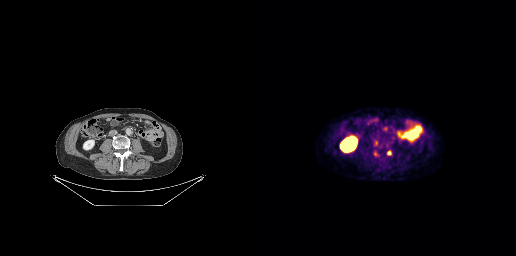
Findings: Coordinates are pixels of the whole 516×256 image, on the PET (right) panel. (showing 6 of 7 foci) PSMA-avid tumor lesion bounding boxes (x0, y0)-(x1, y1): (381, 126)-(388, 131); (375, 141)-(377, 145); (387, 151)-(391, 154); (386, 142)-(388, 146). Small PSMA-avid foci (2 to 4 PET voxels across) near (center x, center y): (392, 129); (375, 152).
- Two-panel axial: CT | PSMA PET, [18F]PSMA-1007 tracer
- acquired on GE Discovery 690
- PET matrix 256×256, 2.7 mm in-plane voxel size